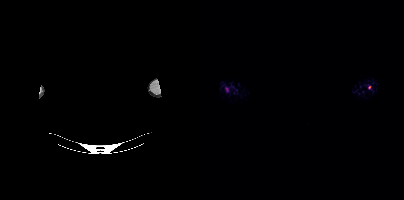
Coordinates are pixels of the whole 404×200 image, on the PET (right) panel. Small PSMA-avid foci (2 to 4 PET voxels across) near (center x, center y): (227, 89); (369, 87).
deidentification: head region blanked (face removed) | modality: PSMA PET/CT | tracer: 18F-PSMA | view: axial | PET matrix: 200×200